Paired axial CT (left) and PSMA PET (right), [18F]PSMA-1007 tracer. Acquired on GE Discovery 690.
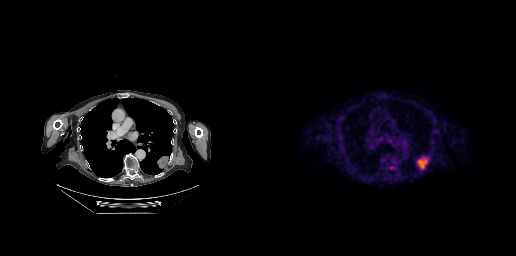
Coordinates are pixels of the whole 516×256 image, on the PET (right) panel. PSMA-avid tumor lesion bounding box (x0, y0)-(x1, y1): (417, 156)-(428, 169).